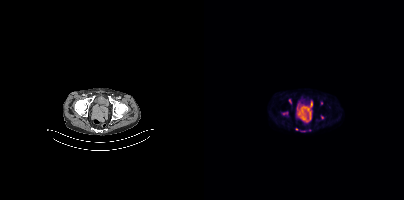
Left: CT. Right: PSMA PET, same axial level, 18F tracer. Acquired on Siemens Biograph mCT Flow 20. Coordinates are pixels of the whole 404×200 image, on the PET (right) panel. (showing 3 of 6 foci) Small PSMA-avid foci (2 to 4 PET voxels across) near (center x, center y): (290, 101); (321, 103); (296, 129).